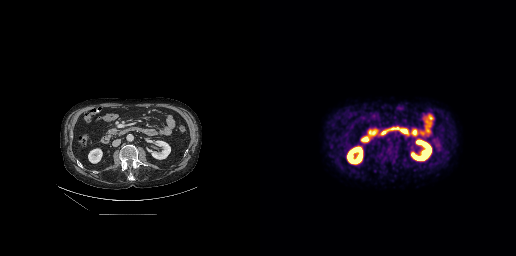
No tumor lesions annotated on this slice.